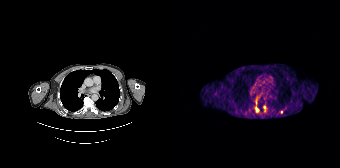
Coordinates are pixels of the whole 340×168 image, on the PET (right) panel. PSMA-avid tumor lesion bounding boxes:
| # | x0 | y0 | x1 | y1 |
|---|---|---|---|---|
| 1 | 256 | 107 | 258 | 112 |
| 2 | 264 | 106 | 265 | 111 |
Small PSMA-avid focus (2 to 4 PET voxels across) near (center x, center y): (281, 111).
Paired axial CT (left) and PSMA PET (right), 68Ga tracer.